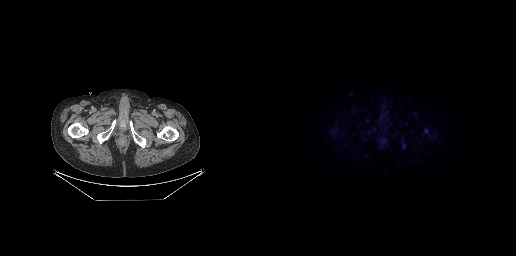
Findings: Coordinates are pixels of the whole 516×256 image, on the PET (right) panel. Small PSMA-avid focus (2 to 4 PET voxels across) near (center x, center y): (425, 130).
Technique: Paired axial CT (left) and PSMA PET (right), [18F]PSMA-1007 tracer.